modality: PSMA PET/CT | tracer: 18F-PSMA | view: axial | PET matrix: 200×200
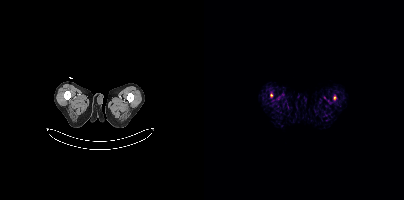
Coordinates are pixels of the whole 404×200 image, on the PET (right) panel. Small PSMA-avid foci (2 to 4 PET voxels across) near (center x, center y): (334, 97); (271, 96).